modality: PSMA PET/CT | tracer: [18F]PSMA-1007 | view: axial
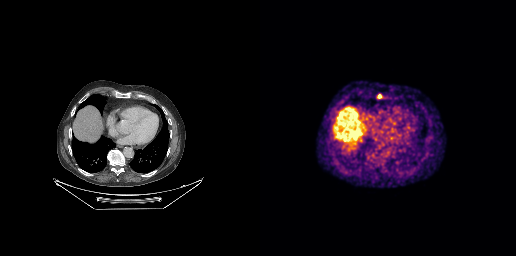
Coordinates are pixels of the whole 516×256 image, on the PET (right) panel. PSMA-avid tumor lesion bounding box (x0, y0)-(x1, y1): (377, 94)-(382, 98).